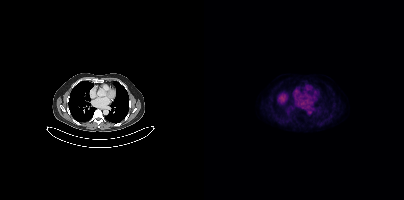
modality: PSMA PET/CT | tracer: 18F-PSMA | view: axial | PET matrix: 200×200
No PSMA-avid tumor lesions on this slice.